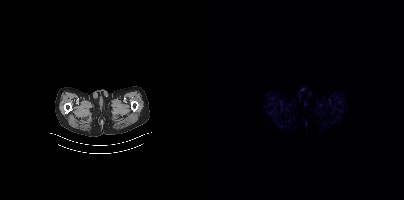
This slice has no annotated PSMA-avid lesion. Paired axial CT (left) and PSMA PET (right), 18F-PSMA tracer. Acquired on Siemens Biograph mCT Flow 20. Slice 13 of 401. PET matrix 200×200, 4.1 mm in-plane voxel size.